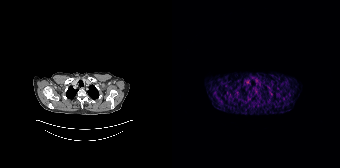
Negative for PSMA-avid disease on this slice.